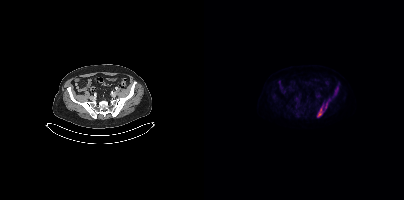
{"modality":"PSMA PET/CT","view":"axial","tracer":"18F-PSMA","image_size":[404,200],"boxes_on":"pet_panel","coord_format":"x0,y0,x1,y1","lesion_bboxes":[[317,106,322,117],[325,103,327,107]]}